Technique: Paired axial CT (left) and PSMA PET (right), [68Ga]Ga-PSMA-11 tracer. slice 226 of 299.
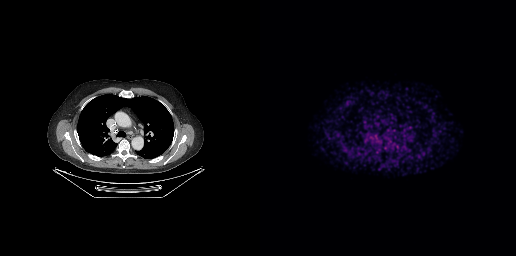
Findings: This slice has no annotated PSMA-avid lesion.